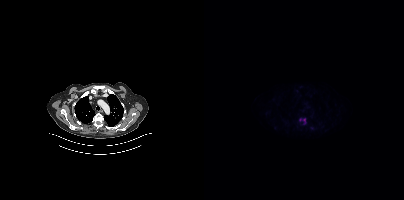
{"modality":"PSMA PET/CT","view":"axial","tracer":"18F","image_size":[404,200],"boxes_on":"pet_panel","coord_format":"x0,y0,x1,y1","lesion_bboxes":[[299,118,306,124]]}